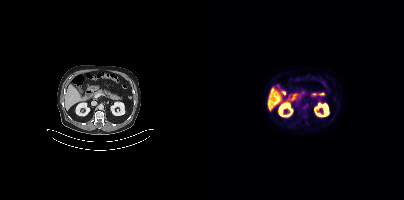
{"modality":"PSMA PET/CT","view":"axial","tracer":"18F-PSMA","image_size":[404,200],"boxes_on":"pet_panel","coord_format":"x0,y0,x1,y1","psma_avid_lesions":false}